Technique: Paired axial CT (left) and PSMA PET (right), [18F]PSMA-1007 tracer. acquired on Siemens Biograph mCT Flow 20. slice 215 of 401. PET matrix 200×200, 4.1 mm in-plane voxel size.
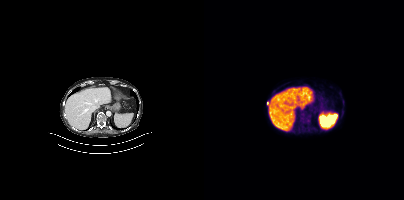
Findings: Coordinates are pixels of the whole 404×200 image, on the PET (right) panel. PSMA-avid tumor lesion bounding box (x0,y0,x1,y1): [301,114,308,121]. Small PSMA-avid focus (2 to 4 PET voxels across) near (center x, center y): (267, 103).